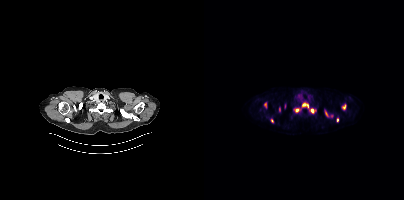
Coordinates are pixels of the whole 404×200 image, on the PET (right) panel. (showing 9 of 10 foci) PSMA-avid tumor lesion bounding boxes (x0,y0,x1,y1): [293,108,298,111] [311,109,314,113] [343,104,345,109] [264,103,266,107] [325,110,327,114]. Small PSMA-avid foci (2 to 4 PET voxels across) near (center x, center y): (272, 120) (304, 104) (337, 120) (307, 106). Left: CT. Right: PSMA PET, same axial level, 18F tracer. Acquired on Siemens Biograph mCT Flow 20. PET matrix 200×200, 4.1 mm in-plane voxel size.